deidentification: privacy mask over head | modality: PSMA PET/CT | tracer: [18F]PSMA-1007 | view: axial | PET matrix: 200×200
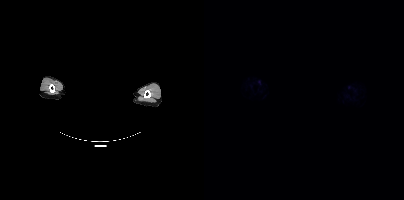
Negative for PSMA-avid disease on this slice.